- Paired axial CT (left) and PSMA PET (right), 68Ga-PSMA tracer
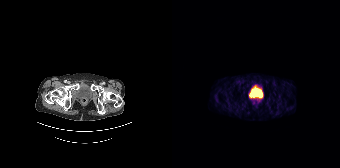
Findings: No tumor lesions annotated on this slice.